Technique: Paired axial CT (left) and PSMA PET (right), [18F]PSMA-1007 tracer. slice position z = -1019 mm. PET matrix 200×200, 4.1 mm in-plane voxel size.
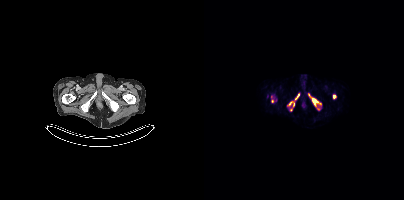
Findings: Coordinates are pixels of the whole 404×200 image, on the PET (right) panel. PSMA-avid tumor lesion bounding boxes (x0,y0,x1,y1): [308,94,321,106]; [288,101,294,106]; [295,94,299,99]. Small PSMA-avid foci (2 to 4 PET voxels across) near (center x, center y): (334, 96); (291, 109); (272, 101); (318, 108).